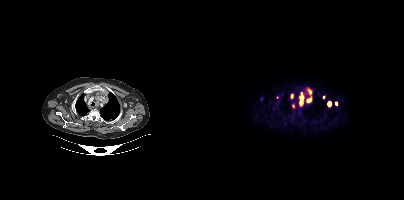
Coordinates are pixels of the whole 404×200 image, on the PET (right) panel. (showing 8 of 9 foci) PSMA-avid tumor lesion bounding boxes (x0, y0)-(x1, y1): (299, 92)-(304, 106) | (306, 88)-(312, 102) | (327, 101)-(331, 106) | (290, 94)-(293, 98). Small PSMA-avid foci (2 to 4 PET voxels across) near (center x, center y): (336, 103) | (293, 106) | (323, 97) | (277, 97).